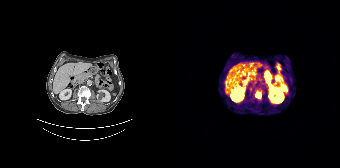
Technique: Two-panel axial: CT | PSMA PET, [68Ga]Ga-PSMA-11 tracer. acquired on Siemens Biograph 64-4R TruePoint. slice position z = -943 mm.
Findings: Coordinates are pixels of the whole 340×168 image, on the PET (right) panel. PSMA-avid tumor lesion bounding box (x0, y0)-(x1, y1): (255, 89)-(261, 97).